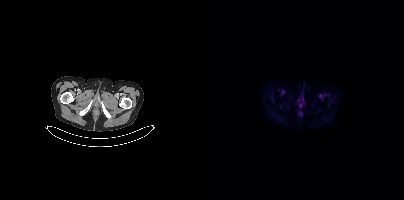
Technique: Left: CT. Right: PSMA PET, same axial level, 18F tracer.
Findings: No tumor lesions annotated on this slice.